modality: PSMA PET/CT | tracer: 18F | view: axial | PET matrix: 200×200
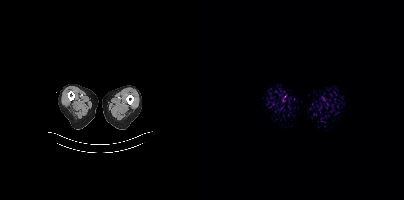
This slice has no annotated PSMA-avid lesion.